- Paired axial CT (left) and PSMA PET (right), 18F tracer
- PET matrix 200×200, 4.1 mm in-plane voxel size
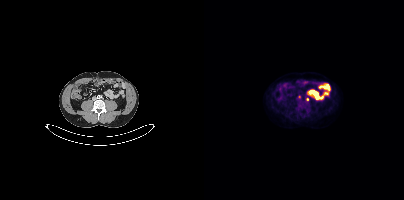
Findings: Coordinates are pixels of the whole 404×200 image, on the PET (right) panel. (showing 1 of 2 foci) Small PSMA-avid focus (2 to 4 PET voxels across) near (center x, center y): (307, 99).